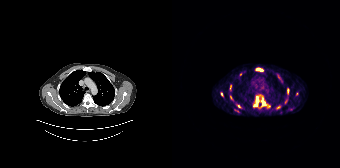
Paired axial CT (left) and PSMA PET (right), 68Ga tracer. Slice 147 of 195. PET matrix 168×168, 4.1 mm in-plane voxel size. Coordinates are pixels of the whole 340×168 image, on the PET (right) panel. (showing 12 of 13 foci) PSMA-avid tumor lesion bounding boxes (x0,y0,x1,y1): [256,68,263,71]; [254,97,258,106]; [261,100,265,106]; [287,88,289,93]; [230,85,231,89]. Small PSMA-avid foci (2 to 4 PET voxels across) near (center x, center y): (238, 106); (278, 107); (221, 93); (240, 74); (230, 97); (296, 93); (285, 101).